- Paired axial CT (left) and PSMA PET (right), 18F tracer
- PET matrix 200×200, 4.1 mm in-plane voxel size
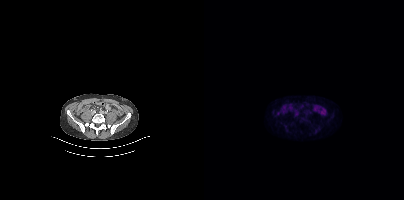
Findings: Only PSMA-avid lesion pieces thinner than 2 PET voxels on this slice (not listed).